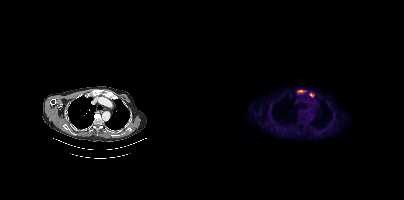
modality: PSMA PET/CT | tracer: 18F | view: axial
Coordinates are pixels of the whole 404×200 image, on the PET (right) panel. PSMA-avid tumor lesion bounding box (x0,y0,x1,y1): [297,90,305,92]. Small PSMA-avid focus (2 to 4 PET voxels across) near (center x, center y): (311, 94).